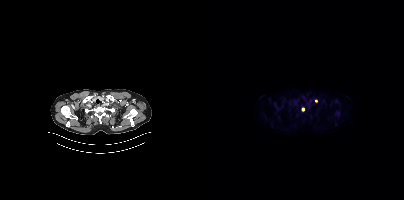
modality: PSMA PET/CT | tracer: 18F-PSMA | view: axial | PET matrix: 200×200
Coordinates are pixels of the whole 404×200 image, on the PET (right) panel. (showing 1 of 2 foci) Small PSMA-avid focus (2 to 4 PET voxels across) near (center x, center y): (302, 109).